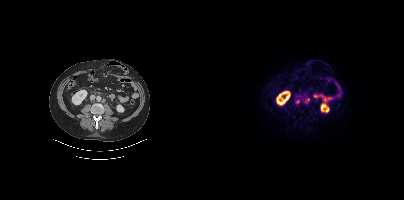
Coordinates are pixels of the whole 404×200 image, on the PET (right) panel. PSMA-avid tumor lesion bounding boxes (x0, y0)-(x1, y1): (296, 100)-(299, 104) / (305, 99)-(309, 103). Small PSMA-avid focus (2 to 4 PET voxels across) near (center x, center y): (299, 95).
modality: PSMA PET/CT | tracer: [18F]PSMA-1007 | view: axial | PET matrix: 200×200